modality: PSMA PET/CT | tracer: 18F | view: axial
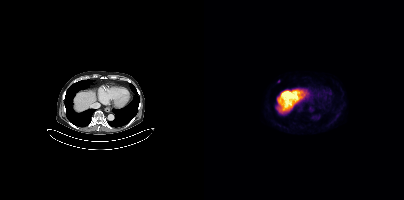
Coordinates are pixels of the whole 404×200 image, on the PET (right) panel. Small PSMA-avid focus (2 to 4 PET voxels across) near (center x, center y): (278, 81).